Technique: Paired axial CT (left) and PSMA PET (right), [68Ga]Ga-PSMA-11 tracer. acquired on Siemens Biograph 64-4R TruePoint.
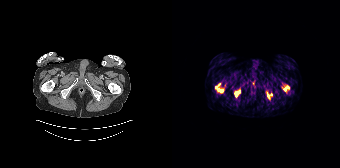
Findings: Coordinates are pixels of the whole 340×168 image, on the PET (right) panel. (showing 6 of 7 foci) PSMA-avid tumor lesion bounding boxes (x0, y0)-(x1, y1): (235, 90)-(240, 96) | (283, 86)-(289, 90) | (218, 89)-(223, 92) | (267, 92)-(269, 98). Small PSMA-avid foci (2 to 4 PET voxels across) near (center x, center y): (216, 87) | (271, 94).